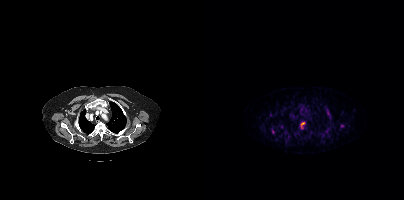
Two-panel axial: CT | PSMA PET, 68Ga-PSMA tracer. Acquired on Siemens Biograph mCT Flow 20.
Coordinates are pixels of the whole 404×200 image, on the PET (right) panel. PSMA-avid tumor lesion bounding boxes (partial; 1 more focus not listed):
| # | x0 | y0 | x1 | y1 |
|---|---|---|---|---|
| 1 | 300 | 122 | 305 | 129 |
Small PSMA-avid foci (2 to 4 PET voxels across) near (center x, center y): (342, 125); (327, 113).